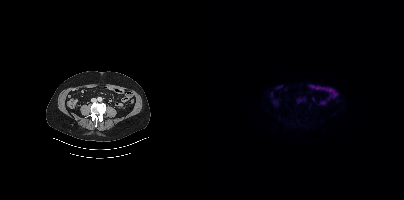
{"modality":"PSMA PET/CT","view":"axial","tracer":"[18F]PSMA-1007","image_size":[404,200],"boxes_on":"pet_panel","coord_format":"x0,y0,x1,y1","psma_avid_lesions":false}